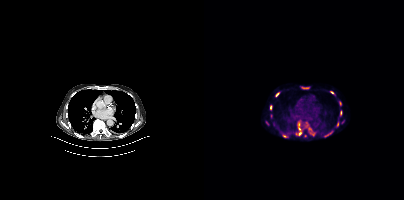
Coordinates are pixels of the whole 404×200 image, on the PET (right) panel. (showing 14 of 16 foci) PSMA-avid tumor lesion bounding boxes (x0,y0,x1,y1): [296,122,301,135] [300,86,309,89] [275,92,279,96] [330,91,334,94] [340,110,342,115] [339,101,341,105] [270,105,272,109] [337,122,338,126] [310,133,314,135]. Small PSMA-avid foci (2 to 4 PET voxels across) near (center x, center y): (309, 128) (326, 135) (284, 136) (306, 122) (330, 132). Two-panel axial: CT | PSMA PET, 18F tracer. Slice position z = -416 mm. PET matrix 200×200, 4.1 mm in-plane voxel size.